modality: PSMA PET/CT | tracer: 18F | view: axial | PET matrix: 168×168
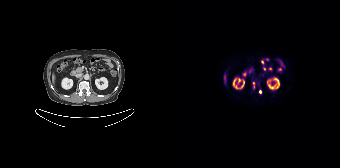
Coordinates are pixels of the whole 340×168 image, on the PET (right) panel. PSMA-avid tumor lesion bounding box (x1, y1, x2, y2): x1=253 y1=82 x2=254 y2=87. Small PSMA-avid focus (2 to 4 PET voxels across) near (center x, center y): (260, 91).